modality: PSMA PET/CT | tracer: 68Ga | view: axial
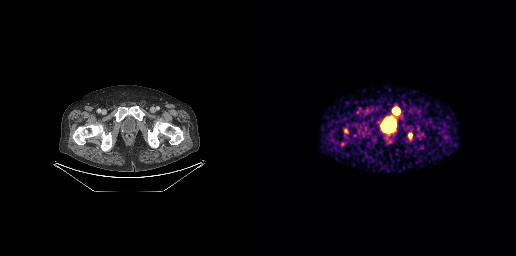
Coordinates are pixels of the whole 516×256 image, on the PET (right) panel. PSMA-avid tumor lesion bounding boxes (x0, y0)-(x1, y1): (393, 107)-(399, 114) | (409, 133)-(412, 138).